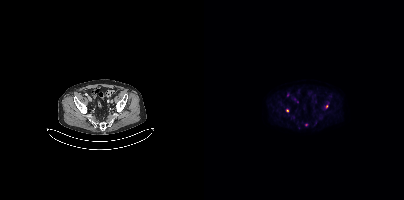
Two-panel axial: CT | PSMA PET, 18F tracer. Acquired on Siemens Biograph mCT Flow 20. Coordinates are pixels of the whole 404×200 image, on the PET (right) panel. Small PSMA-avid foci (2 to 4 PET voxels across) near (center x, center y): (327, 106) | (287, 110) | (306, 124).